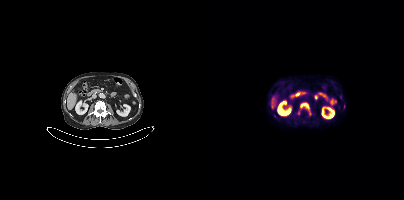
Paired axial CT (left) and PSMA PET (right), [18F]PSMA-1007 tracer. Acquired on Siemens Biograph mCT Flow 20. Coordinates are pixels of the whole 404×200 image, on the PET (right) panel. PSMA-avid tumor lesion bounding box (x0, y0)-(x1, y1): (300, 102)-(310, 114). Small PSMA-avid focus (2 to 4 PET voxels across) near (center x, center y): (298, 112).